- Two-panel axial: CT | PSMA PET, [18F]PSMA-1007 tracer
- PET matrix 200×200, 4.1 mm in-plane voxel size
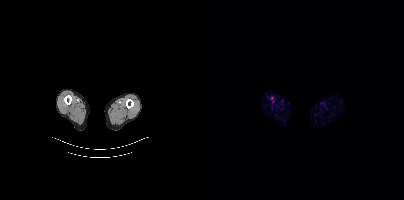
Findings: Only PSMA-avid lesion pieces thinner than 2 PET voxels on this slice (not listed).